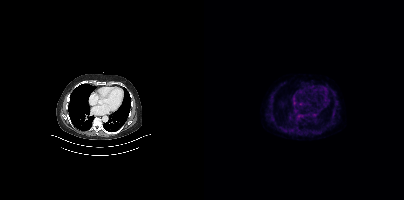
This slice has no annotated PSMA-avid lesion. Left: CT. Right: PSMA PET, same axial level, [18F]PSMA-1007 tracer. Slice 228 of 354.